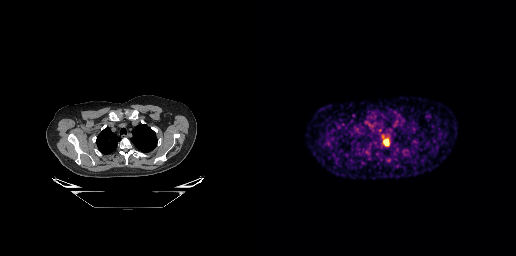
modality: PSMA PET/CT | tracer: 68Ga | view: axial | PET matrix: 256×256
Coordinates are pixels of the whole 516×256 image, on the PET (right) panel. PSMA-avid tumor lesion bounding box (x1, y1, x2, y2): x1=383 y1=138 x2=389 y2=145.